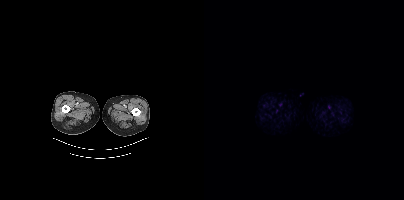
{"image_size":[404,200],"boxes_on":"pet_panel","coord_format":"x0,y0,x1,y1","psma_avid_lesions":false,"modality":"PSMA PET/CT","view":"axial","tracer":"18F-PSMA"}